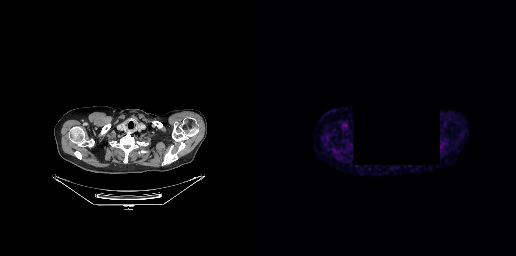
Technique: Paired axial CT (left) and PSMA PET (right), 18F tracer. slice 226 of 263. PET matrix 256×256, 2.7 mm in-plane voxel size.
Note: A black rectangle in this scan is a privacy mask, not anatomy.
Findings: No PSMA-avid tumor lesions on this slice.